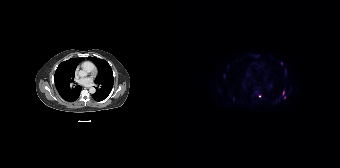
Coordinates are pixels of the whole 340×168 image, on the PET (right) panel. (showing 4 of 6 foci) Small PSMA-avid foci (2 to 4 PET voxels across) near (center x, center y): (224, 75); (283, 92); (233, 98); (284, 97).